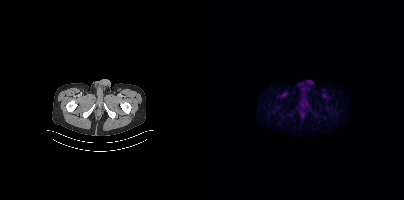
Two-panel axial: CT | PSMA PET, [18F]PSMA-1007 tracer. Slice 49 of 429. Negative for PSMA-avid disease on this slice.